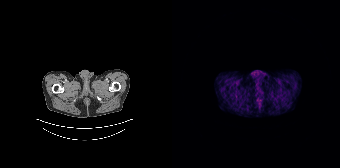
Two-panel axial: CT | PSMA PET, [68Ga]Ga-PSMA-11 tracer. Acquired on Siemens Biograph 64-4R TruePoint. Slice 17 of 165. PET matrix 168×168, 4.1 mm in-plane voxel size. Negative for PSMA-avid disease on this slice.